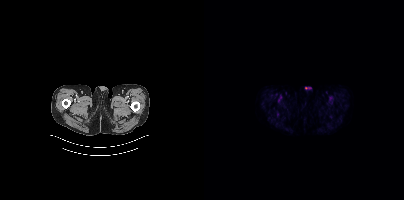
No PSMA-avid tumor lesions on this slice. Paired axial CT (left) and PSMA PET (right), 18F tracer. Slice 21 of 425. PET matrix 200×200, 4.1 mm in-plane voxel size.